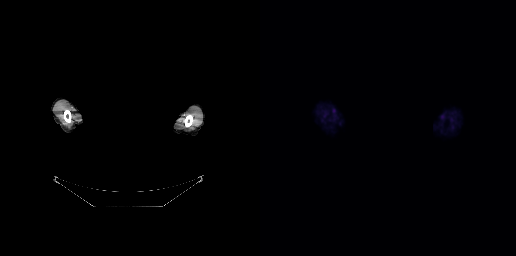
Technique: Left: CT. Right: PSMA PET, same axial level, 18F tracer. acquired on GE Discovery 690. PET matrix 256×256, 2.7 mm in-plane voxel size.
Note: A rectangle over the head was blacked out to remove identifiable facial features.
Findings: This slice has no annotated PSMA-avid lesion.